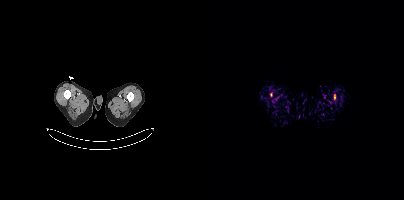
Coordinates are pixels of the whole 404×200 image, on the PET (right) panel. PSMA-avid tumor lesion bounding box (x0,y0,x1,y1): [334,94,335,99].